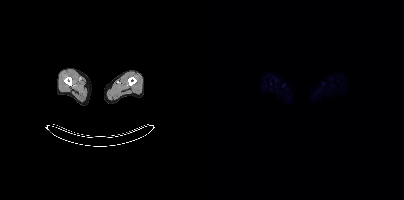
Two-panel axial: CT | PSMA PET, 18F-PSMA tracer. Acquired on Siemens Biograph mCT Flow 20. PET matrix 200×200, 4.1 mm in-plane voxel size. No tumor lesions annotated on this slice.